Paired axial CT (left) and PSMA PET (right), 18F tracer. Acquired on Siemens Biograph mCT Flow 20. Slice 157 of 367. PET matrix 200×200, 4.1 mm in-plane voxel size.
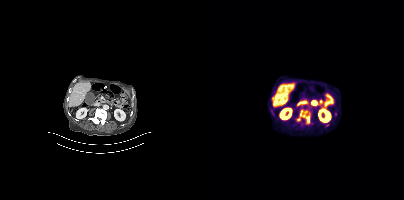
Coordinates are pixels of the whole 404×200 image, on the PET (right) panel. PSMA-avid tumor lesion bounding box (x0,y0,x1,y1): [295,117,309,125]. Small PSMA-avid foci (2 to 4 PET voxels across) near (center x, center y): (306, 114) (302, 124) (335, 113).